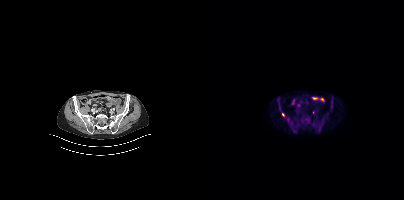
Coordinates are pixels of the whole 404×200 image, on the PET (right) panel. (showing 1 of 2 foci) Small PSMA-avid focus (2 to 4 PET voxels across) near (center x, center y): (283, 114).